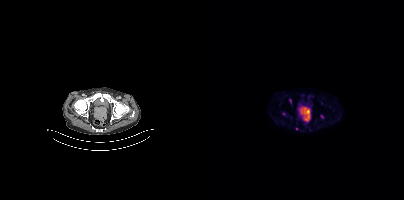
- Left: CT. Right: PSMA PET, same axial level, 18F-PSMA tracer
- slice 71 of 375
Findings: Only PSMA-avid lesion pieces thinner than 2 PET voxels on this slice (not listed).